modality: PSMA PET/CT | tracer: 68Ga-PSMA | view: axial | PET matrix: 168×168
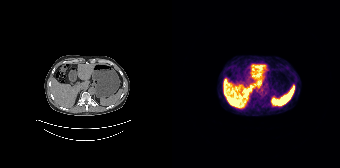
No PSMA-avid tumor lesions on this slice.